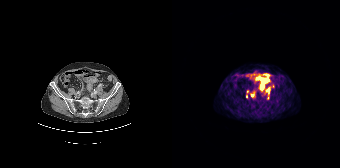
{"image_size":[340,168],"boxes_on":"pet_panel","coord_format":"x0,y0,x1,y1","partial":true,"lesion_bboxes":[[261,78,268,82],[255,75,259,80],[260,84,264,89],[270,85,274,87]],"small_foci_centers":[[267,89],[252,95],[247,91]],"modality":"PSMA PET/CT","view":"axial","tracer":"68Ga"}